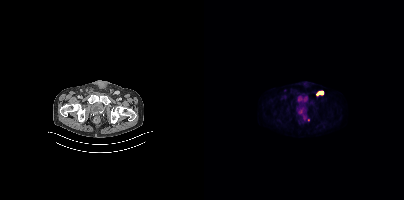
Coordinates are pixels of the whole 404×200 image, on the PET (right) panel. (showing 2 of 3 foci) PSMA-avid tumor lesion bounding box (x0,y0,x1,y1): [316,91,323,95]. Small PSMA-avid focus (2 to 4 PET voxels across) near (center x, center y): (308, 119).